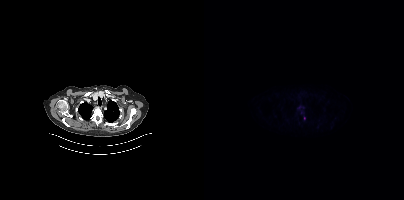
{"image_size":[404,200],"boxes_on":"pet_panel","coord_format":"x0,y0,x1,y1","lesion_bboxes":[],"small_foci_centers":[[304,118]],"modality":"PSMA PET/CT","view":"axial","tracer":"18F"}